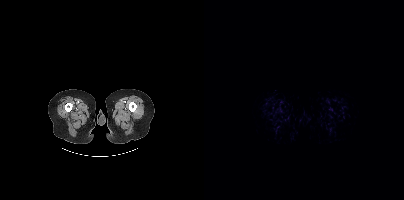
{"modality":"PSMA PET/CT","view":"axial","tracer":"18F-PSMA","image_size":[404,200],"boxes_on":"pet_panel","coord_format":"x0,y0,x1,y1","psma_avid_lesions":false}